Technique: Left: CT. Right: PSMA PET, same axial level, 18F-PSMA tracer. slice position z = -411 mm. PET matrix 200×200, 4.1 mm in-plane voxel size.
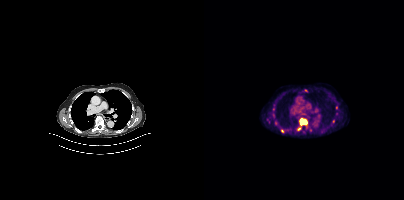
Findings: Coordinates are pixels of the whole 404×200 image, on the PET (right) panel. PSMA-avid tumor lesion bounding box (x0,y0,x1,y1): [299,118,307,126]. Small PSMA-avid foci (2 to 4 PET voxels across) near (center x, center y): (299, 128), (282, 131).